modality: PSMA PET/CT | tracer: [18F]PSMA-1007 | view: axial
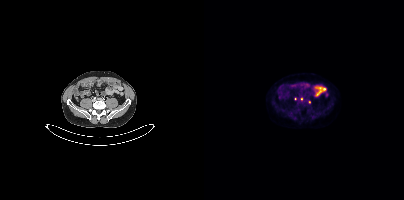
Coordinates are pixels of the whole 404×200 image, on the PET (right) panel. Small PSMA-avid foci (2 to 4 PET voxels across) near (center x, center y): (301, 99), (295, 98), (309, 101).